modality: PSMA PET/CT | tracer: [68Ga]Ga-PSMA-11 | view: axial
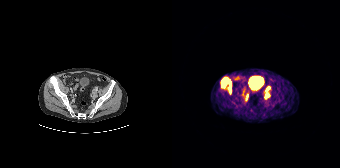
Coordinates are pixels of the whole 340×168 image, on the PET (right) panel. (showing 3 of 4 foci) PSMA-avid tumor lesion bounding boxes (x0,y0,x1,y1): [221,78,231,93], [264,86,270,98]. Small PSMA-avid focus (2 to 4 PET voxels across) near (center x, center y): (247, 95).